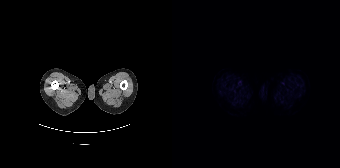
Negative for PSMA-avid disease on this slice.